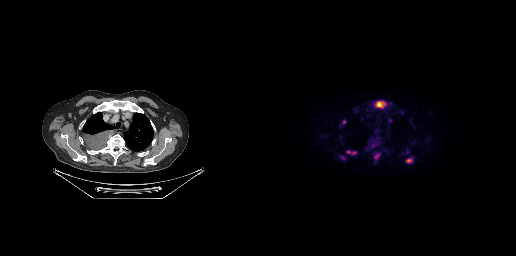
Technique: Two-panel axial: CT | PSMA PET, [18F]PSMA-1007 tracer. slice 236 of 299. PET matrix 256×256, 2.7 mm in-plane voxel size.
Findings: Coordinates are pixels of the whole 516×256 image, on the PET (right) panel. PSMA-avid tumor lesion bounding boxes (x0,y0,x1,y1): [375,101,386,109] [406,158,412,163] [347,150,356,154]. Small PSMA-avid foci (2 to 4 PET voxels across) near (center x, center y): (343, 121) (390, 120) (401, 112) (343, 157).